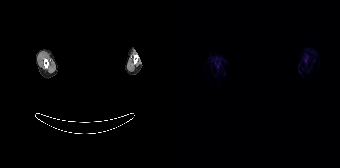
No PSMA-avid tumor lesions on this slice.
Any black rectangle over the head is a privacy mask, not anatomy.